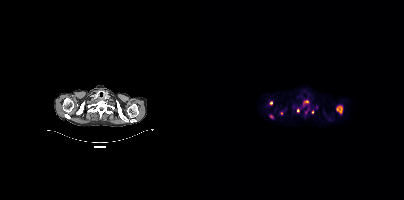
{"image_size":[404,200],"boxes_on":"pet_panel","coord_format":"x0,y0,x1,y1","partial":true,"lesion_bboxes":[[336,106,342,113],[303,100,309,106]],"small_foci_centers":[[271,102],[298,110],[271,116],[312,112],[281,113]],"modality":"PSMA PET/CT","view":"axial","tracer":"[18F]PSMA-1007"}